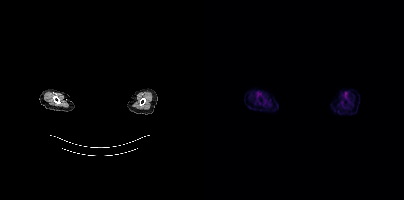
modality: PSMA PET/CT | tracer: [18F]PSMA-1007 | view: axial | PET matrix: 200×200 | de-identification: privacy mask over head
No tumor lesions annotated on this slice.